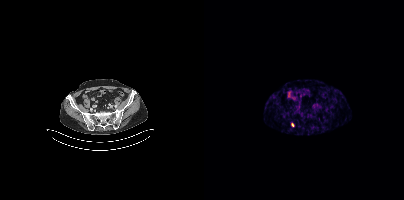
Coordinates are pixels of the whole 404×200 image, on the PET (right) panel. Small PSMA-avid focus (2 to 4 PET voxels across) near (center x, center y): (292, 124).